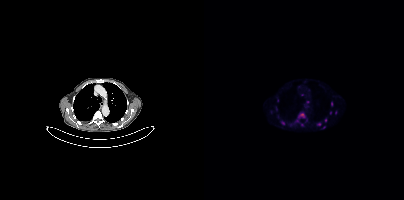
Coordinates are pixels of the whole 404×200 image, on the PET (right) panel. (showing 7 of 10 foci) PSMA-avid tumor lesion bounding box (x1, y1, x2, y2): x1=299 y1=113 x2=304 y2=117. Small PSMA-avid foci (2 to 4 PET voxels across) near (center x, center y): (318, 124) | (325, 120) | (283, 123) | (308, 101) | (331, 104) | (323, 127).